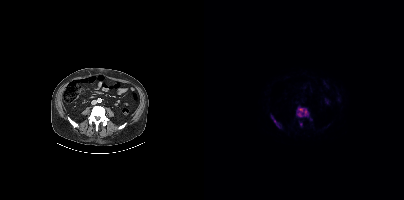
Coordinates are pixels of the whole 404×200 image, on the PET (right) panel. PSMA-avid tumor lesion bounding boxes (x0, y0)-(x1, y1): (297, 107)-(308, 117); (272, 118)-(281, 128). Small PSMA-avid focus (2 to 4 PET voxels across) near (center x, center y): (301, 124).